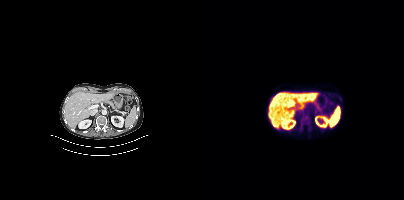
Two-panel axial: CT | PSMA PET, [18F]PSMA-1007 tracer. No PSMA-avid tumor lesions on this slice.